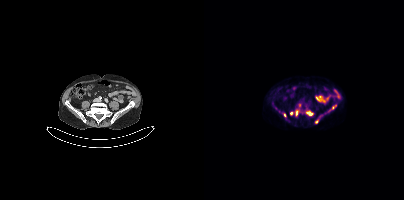
Left: CT. Right: PSMA PET, same axial level, 18F-PSMA tracer.
Coordinates are pixels of the whole 404×200 image, on the PET (right) panel. PSMA-avid tumor lesion bounding boxes:
| # | x0 | y0 | x1 | y1 |
|---|---|---|---|---|
| 1 | 328 | 104 | 336 | 112 |
| 2 | 306 | 111 | 313 | 115 |
| 3 | 295 | 110 | 298 | 115 |
| 4 | 315 | 119 | 318 | 123 |
Small PSMA-avid foci (2 to 4 PET voxels across) near (center x, center y): (291, 113); (284, 114); (299, 105).